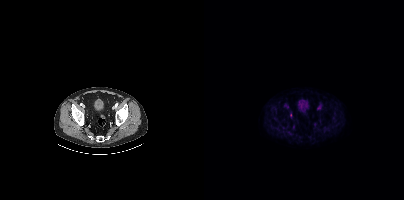
Only PSMA-avid lesion pieces thinner than 2 PET voxels on this slice (not listed).